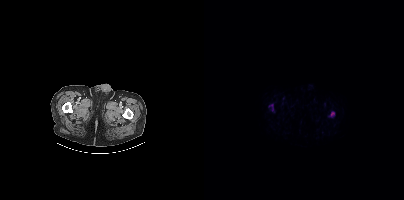
{"modality":"PSMA PET/CT","view":"axial","tracer":"[18F]PSMA-1007","image_size":[404,200],"boxes_on":"pet_panel","coord_format":"x0,y0,x1,y1","lesion_bboxes":[[330,111,334,116],[269,104,273,110]]}